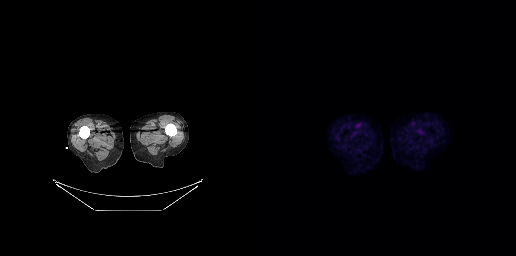
This slice has no annotated PSMA-avid lesion.
modality: PSMA PET/CT | tracer: 18F | view: axial | PET matrix: 256×256